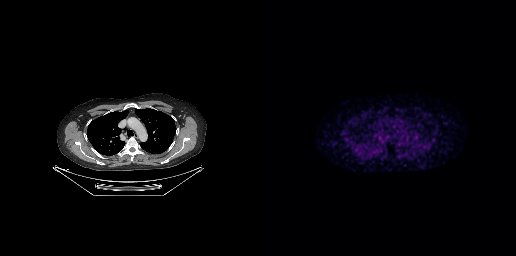
{"modality":"PSMA PET/CT","view":"axial","tracer":"68Ga","image_size":[516,256],"boxes_on":"pet_panel","coord_format":"x0,y0,x1,y1","psma_avid_lesions":false}